modality: PSMA PET/CT | tracer: [18F]PSMA-1007 | view: axial
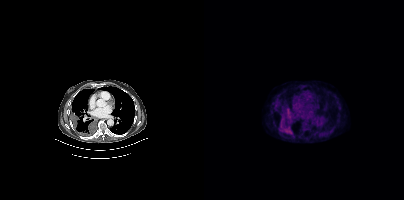
Coordinates are pixels of the whole 404×200 image, on the PET (right) panel. PSMA-avid tumor lesion bounding boxes (x0, y0)-(x1, y1): (285, 108)-(292, 115); (284, 128)-(290, 133); (279, 122)-(283, 129).